Left: CT. Right: PSMA PET, same axial level, 18F-PSMA tracer. Slice 168 of 452. PET matrix 200×200, 4.1 mm in-plane voxel size.
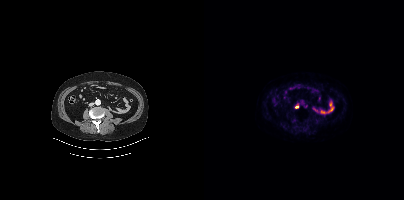
Coordinates are pixels of the whole 404×200 image, on the PET (right) panel. Small PSMA-avid focus (2 to 4 PET voxels across) near (center x, center y): (296, 107).